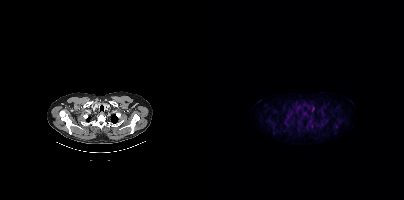
- Paired axial CT (left) and PSMA PET (right), 18F tracer
Findings: Only PSMA-avid lesion pieces thinner than 2 PET voxels on this slice (not listed).